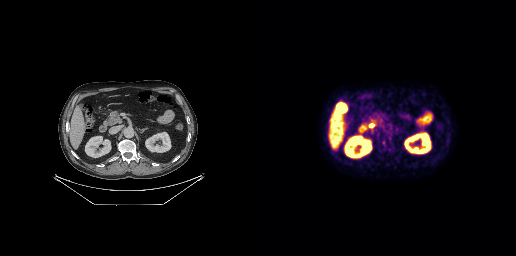
No PSMA-avid tumor lesions on this slice.